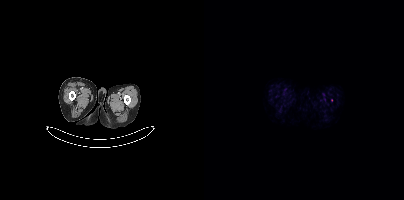
Only PSMA-avid lesion pieces thinner than 2 PET voxels on this slice (not listed).